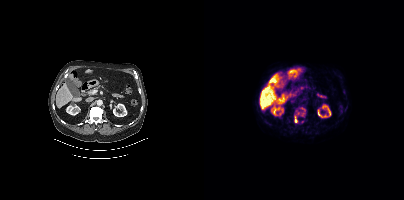
- Two-panel axial: CT | PSMA PET, [18F]PSMA-1007 tracer
- PET matrix 200×200, 4.1 mm in-plane voxel size
Findings: Coordinates are pixels of the whole 404×200 image, on the PET (right) panel. (showing 4 of 5 foci) PSMA-avid tumor lesion bounding boxes (x0, y0)-(x1, y1): (294, 115)-(297, 122); (301, 107)-(305, 110). Small PSMA-avid foci (2 to 4 PET voxels across) near (center x, center y): (303, 114); (298, 113).